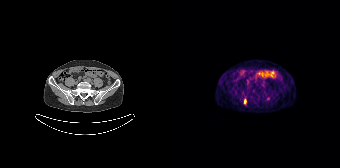
{"image_size":[340,168],"boxes_on":"pet_panel","coord_format":"x0,y0,x1,y1","lesion_bboxes":[],"small_foci_centers":[[244,100],[268,97]],"modality":"PSMA PET/CT","view":"axial","tracer":"[68Ga]Ga-PSMA-11"}